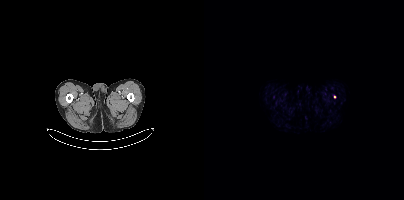
{"modality":"PSMA PET/CT","view":"axial","tracer":"[18F]PSMA-1007","image_size":[404,200],"boxes_on":"pet_panel","coord_format":"x0,y0,x1,y1","lesion_bboxes":[],"small_foci_centers":[[334,96]]}